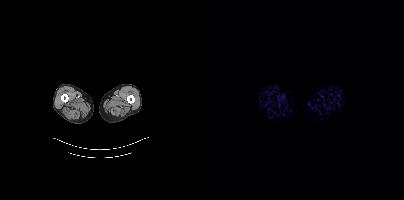
{"image_size":[404,200],"boxes_on":"pet_panel","coord_format":"x0,y0,x1,y1","psma_avid_lesions":false,"modality":"PSMA PET/CT","view":"axial","tracer":"[18F]PSMA-1007"}